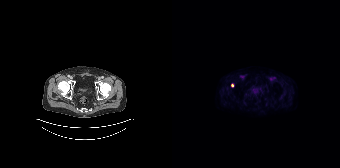
Coordinates are pixels of the whole 340×168 image, on the PET (right) panel. Small PSMA-avid focus (2 to 4 PET voxels across) near (center x, center y): (232, 85).